modality: PSMA PET/CT | tracer: [68Ga]Ga-PSMA-11 | view: axial | PET matrix: 200×200
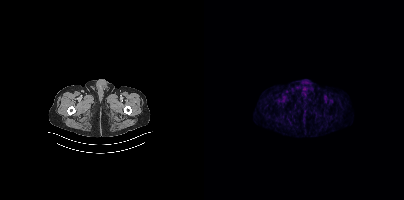
No tumor lesions annotated on this slice.